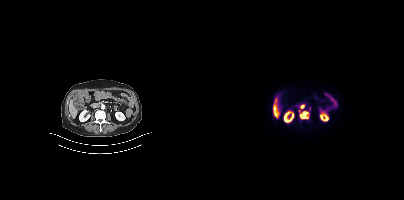
{"modality":"PSMA PET/CT","view":"axial","tracer":"[18F]PSMA-1007","image_size":[404,200],"boxes_on":"pet_panel","coord_format":"x0,y0,x1,y1","lesion_bboxes":[[300,111,308,118]],"small_foci_centers":[[302,106]]}